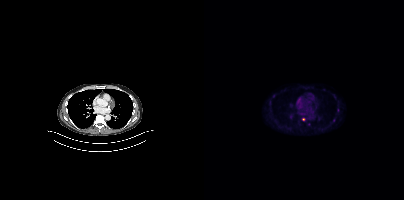
{"modality":"PSMA PET/CT","view":"axial","tracer":"[18F]PSMA-1007","image_size":[404,200],"boxes_on":"pet_panel","coord_format":"x0,y0,x1,y1","lesion_bboxes":[],"small_foci_centers":[[303,119]]}